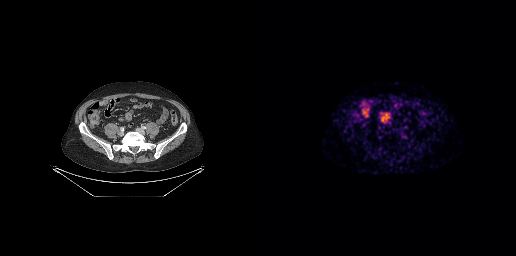
Paired axial CT (left) and PSMA PET (right), [68Ga]Ga-PSMA-11 tracer. Negative for PSMA-avid disease on this slice.